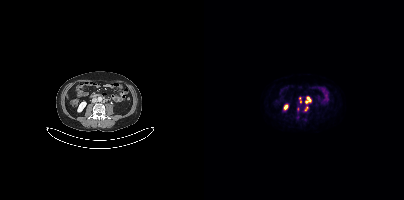
Paired axial CT (left) and PSMA PET (right), [68Ga]Ga-PSMA-11 tracer. PET matrix 200×200, 4.1 mm in-plane voxel size.
Coordinates are pixels of the whole 404×200 image, on the PET (right) panel. PSMA-avid tumor lesion bounding boxes (partial; 1 more focus not listed):
| # | x0 | y0 | x1 | y1 |
|---|---|---|---|---|
| 1 | 306 | 97 | 310 | 102 |
| 2 | 304 | 107 | 307 | 111 |
| 3 | 299 | 98 | 301 | 102 |
| 4 | 297 | 108 | 299 | 113 |